Paired axial CT (left) and PSMA PET (right), [18F]PSMA-1007 tracer. PET matrix 200×200, 4.1 mm in-plane voxel size.
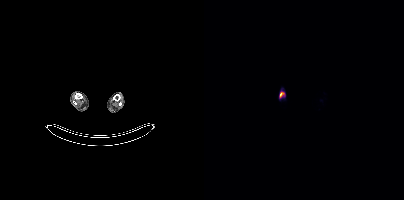
Coordinates are pixels of the whole 404×200 image, on the PET (right) panel. PSMA-avid tumor lesion bounding box (x1, y1, x2, y2): x1=279 y1=91 x2=284 y2=97.